Technique: Left: CT. Right: PSMA PET, same axial level, 18F-PSMA tracer. slice 69 of 263. PET matrix 256×256, 2.7 mm in-plane voxel size.
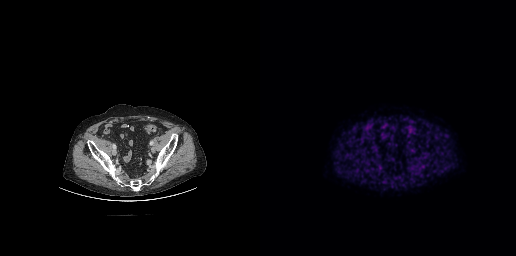
Findings: Negative for PSMA-avid disease on this slice.